modality: PSMA PET/CT | tracer: [18F]PSMA-1007 | view: axial | PET matrix: 200×200
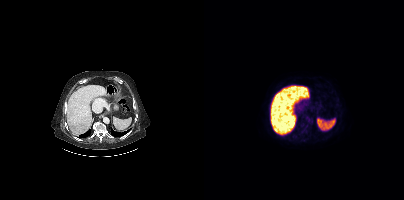
No tumor lesions annotated on this slice.